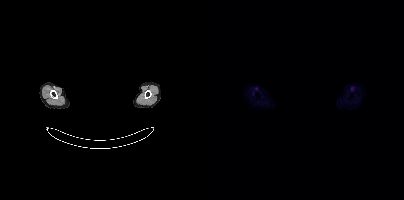
{"modality":"PSMA PET/CT","view":"axial","tracer":"18F-PSMA","image_size":[404,200],"boxes_on":"pet_panel","coord_format":"x0,y0,x1,y1","psma_avid_lesions":false,"deidentification":"facial region redacted"}